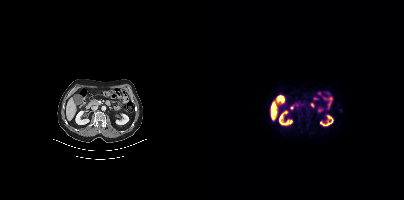
Findings: No PSMA-avid tumor lesions on this slice.
- Two-panel axial: CT | PSMA PET, [18F]PSMA-1007 tracer
- acquired on Siemens Biograph mCT Flow 20
- slice 188 of 405
- PET matrix 200×200, 4.1 mm in-plane voxel size